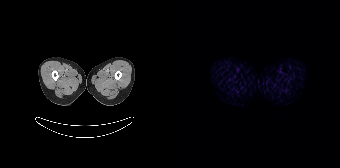
This slice has no annotated PSMA-avid lesion.